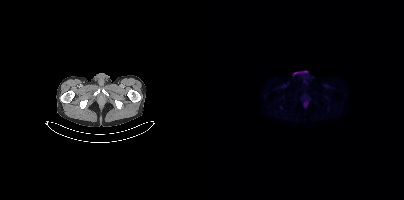
This slice has no annotated PSMA-avid lesion.
modality: PSMA PET/CT | tracer: [18F]PSMA-1007 | view: axial | PET matrix: 200×200